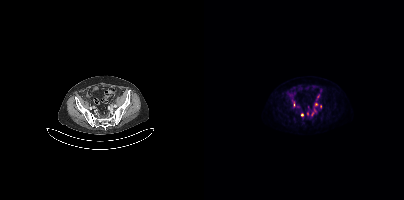
Paired axial CT (left) and PSMA PET (right), 18F-PSMA tracer.
Coordinates are pixels of the whole 404×200 image, on the PET (right) panel. PSMA-avid tumor lesion bounding boxes:
| # | x0 | y0 | x1 | y1 |
|---|---|---|---|---|
| 1 | 293 | 101 | 295 | 106 |
Small PSMA-avid foci (2 to 4 PET voxels across) near (center x, center y): (312, 113); (302, 114); (316, 103); (320, 106); (314, 109); (307, 113).